- an anonymization step blacked out a rectangle in this scan
- Left: CT. Right: PSMA PET, same axial level, [68Ga]Ga-PSMA-11 tracer
- acquired on Siemens Biograph 64-4R TruePoint
- slice 168 of 195
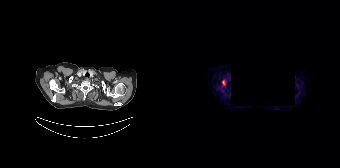
Findings: Coordinates are pixels of the whole 340×168 image, on the PET (right) panel. PSMA-avid tumor lesion bounding box (x1, y1, x2, y2): x1=222 y1=80 x2=225 y2=85.